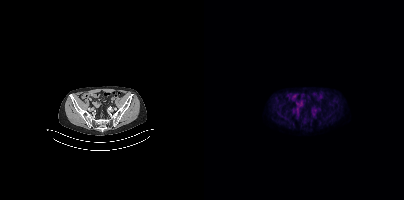
- Left: CT. Right: PSMA PET, same axial level, [18F]PSMA-1007 tracer
- slice position z = -871 mm
- PET matrix 200×200, 4.1 mm in-plane voxel size
Findings: This slice has no annotated PSMA-avid lesion.